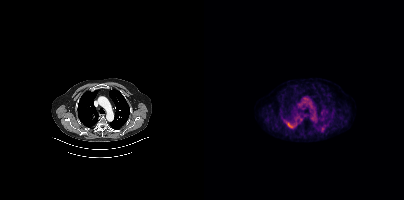
Negative for PSMA-avid disease on this slice.
modality: PSMA PET/CT | tracer: 18F-PSMA | view: axial | PET matrix: 200×200